Paired axial CT (left) and PSMA PET (right), 18F tracer.
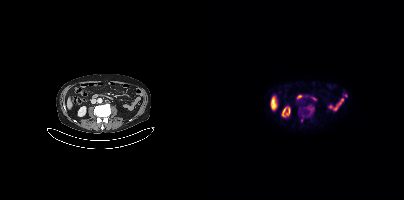
Coordinates are pixels of the whole 404×200 image, on the PET (right) panel. PSMA-avid tumor lesion bounding box (x0,y0,x1,y1): [308,107,313,112]. Small PSMA-avid focus (2 to 4 PET voxels across) near (center x, center y): (301, 120).